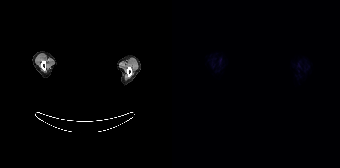
The face region was removed for patient privacy by blanking a rectangle over the head.
No tumor lesions annotated on this slice.